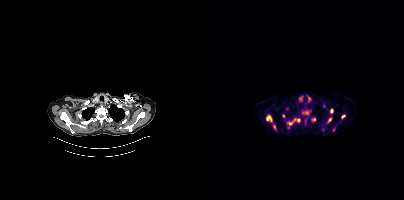
Technique: Two-panel axial: CT | PSMA PET, [18F]PSMA-1007 tracer. acquired on Siemens Biograph mCT Flow 20. PET matrix 200×200, 4.1 mm in-plane voxel size.
Findings: Coordinates are pixels of the whole 404×200 image, on the PET (right) panel. (showing 8 of 10 foci) PSMA-avid tumor lesion bounding boxes (x0,y0,x1,y1): [287,117,300,128] [266,114,276,130] [303,111,308,114] [330,109,333,113] [341,115,345,118] [328,118,331,122]. Small PSMA-avid foci (2 to 4 PET voxels across) near (center x, center y): (313, 119) (283, 115).